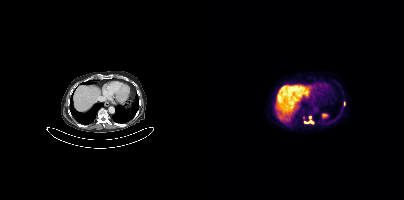
Findings: Coordinates are pixels of the whole 404×200 image, on the PET (right) panel. PSMA-avid tumor lesion bounding boxes (x1, y1, x2, y2): x1=304 y1=116 x2=313 y2=123; x1=301 y1=114 x2=306 y2=119. Small PSMA-avid focus (2 to 4 PET voxels across) near (center x, center y): (344, 103).
Technique: Left: CT. Right: PSMA PET, same axial level, 18F-PSMA tracer. slice position z = -1332 mm. PET matrix 200×200, 4.1 mm in-plane voxel size.